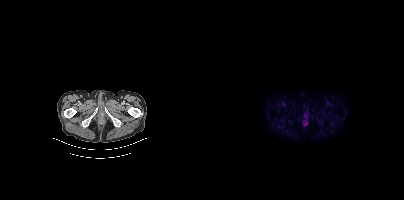
Left: CT. Right: PSMA PET, same axial level, 18F-PSMA tracer. Slice position z = -1532 mm. PET matrix 200×200, 4.1 mm in-plane voxel size. Negative for PSMA-avid disease on this slice.